An anonymization step blacked out a rectangle in this scan.
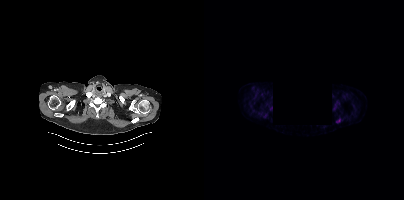
Coordinates are pixels of the whole 404×200 image, on the PET (right) panel. (showing 2 of 3 foci) PSMA-avid tumor lesion bounding box (x1, y1, x2, y2): x1=336 y1=120 x2=340 y2=122. Small PSMA-avid focus (2 to 4 PET voxels across) near (center x, center y): (271, 108).